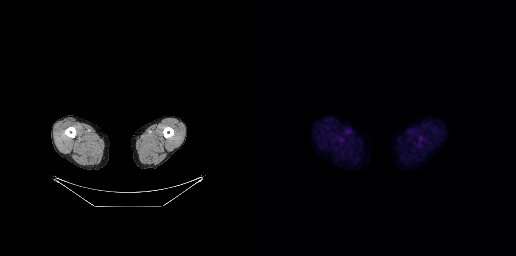
{"modality":"PSMA PET/CT","view":"axial","tracer":"[18F]PSMA-1007","image_size":[516,256],"boxes_on":"pet_panel","coord_format":"x0,y0,x1,y1","psma_avid_lesions":false}